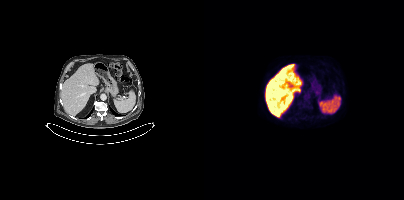
{"modality":"PSMA PET/CT","view":"axial","tracer":"18F-PSMA","image_size":[404,200],"boxes_on":"pet_panel","coord_format":"x0,y0,x1,y1","psma_avid_lesions":false}